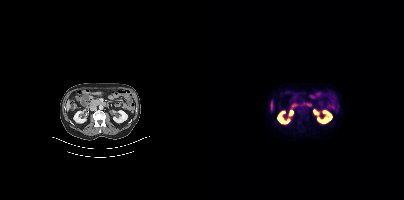
modality: PSMA PET/CT | tracer: [18F]PSMA-1007 | view: axial
No tumor lesions annotated on this slice.